Paired axial CT (left) and PSMA PET (right), 18F tracer. Slice 336 of 421. PET matrix 200×200, 4.1 mm in-plane voxel size.
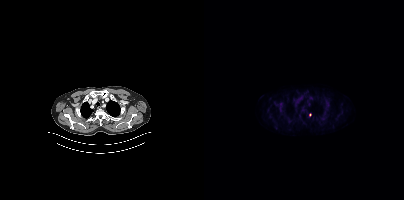
Only PSMA-avid lesion pieces thinner than 2 PET voxels on this slice (not listed).